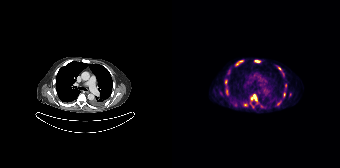
Coordinates are pixels of the whole 340×168 image, on the PET (right) panel. (showing 11 of 12 foci) PSMA-avid tumor lesion bounding boxes (x0,y0,x1,y1): [250,94,259,104], [277,66,284,76], [236,60,243,65], [254,60,260,62], [225,79,227,84], [226,90,227,94]. Small PSMA-avid foci (2 to 4 PET voxels across) near (center x, center y): (284, 94), (245, 105), (285, 85), (260, 105), (279, 102). Left: CT. Right: PSMA PET, same axial level, [68Ga]Ga-PSMA-11 tracer.